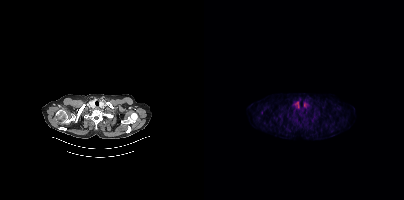
{"modality":"PSMA PET/CT","view":"axial","tracer":"18F","image_size":[404,200],"boxes_on":"pet_panel","coord_format":"x0,y0,x1,y1","partial":true,"lesion_bboxes":[]}